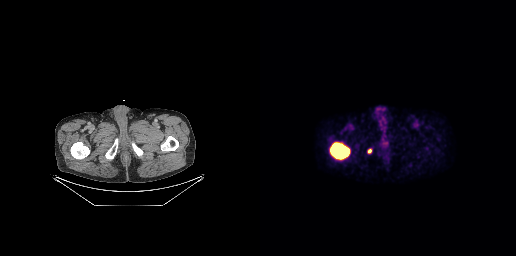
modality: PSMA PET/CT | tracer: 18F-PSMA | view: axial
Coordinates are pixels of the whole 516×256 image, on the PET (right) panel. PSMA-avid tumor lesion bounding box (x0,y0,x1,y1): [329,141,350,160]. Small PSMA-avid focus (2 to 4 PET voxels across) near (center x, center y): (369, 150).